Left: CT. Right: PSMA PET, same axial level, [68Ga]Ga-PSMA-11 tracer. Acquired on GE Discovery 690.
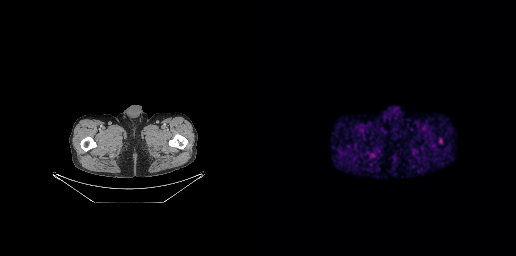
No PSMA-avid tumor lesions on this slice.